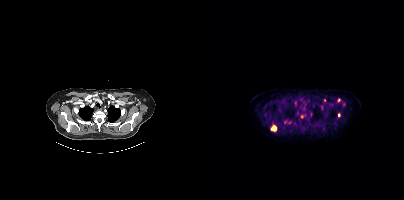
Coordinates are pixels of the whole 404×200 image, on the PET (right) panel. (showing 7 of 10 foci) PSMA-avid tumor lesion bounding box (x0, y0)-(x1, y1): (271, 125)-(276, 130). Small PSMA-avid foci (2 to 4 PET voxels across) near (center x, center y): (311, 114) / (290, 123) / (338, 115) / (284, 122) / (301, 116) / (323, 129).